- Paired axial CT (left) and PSMA PET (right), [18F]PSMA-1007 tracer
- acquired on Siemens Biograph mCT Flow 20
- slice 171 of 425
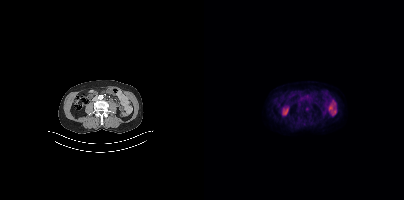
Findings: Coordinates are pixels of the whole 404×200 image, on the PET (right) panel. Small PSMA-avid focus (2 to 4 PET voxels across) near (center x, center y): (307, 108).